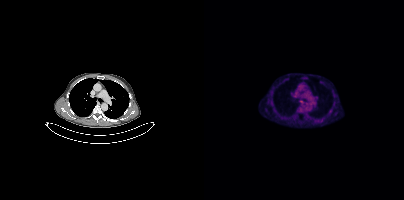
{"image_size":[404,200],"boxes_on":"pet_panel","coord_format":"x0,y0,x1,y1","lesion_bboxes":[],"small_foci_centers":[[301,101]],"modality":"PSMA PET/CT","view":"axial","tracer":"[18F]PSMA-1007"}